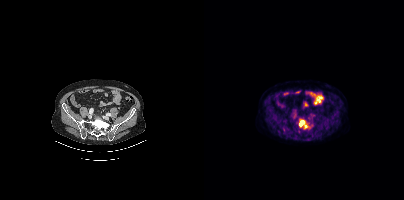
Coordinates are pixels of the whole 404×200 image, on the PET (right) panel. PSMA-avid tumor lesion bounding box (x1, y1, x2, y2): x1=299 y1=120 x2=307 y2=128. Left: CT. Right: PSMA PET, same axial level, [18F]PSMA-1007 tracer.